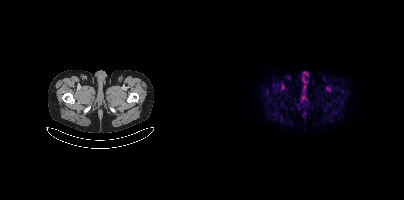
{"modality":"PSMA PET/CT","view":"axial","tracer":"18F-PSMA","image_size":[404,200],"boxes_on":"pet_panel","coord_format":"x0,y0,x1,y1","psma_avid_lesions":false}